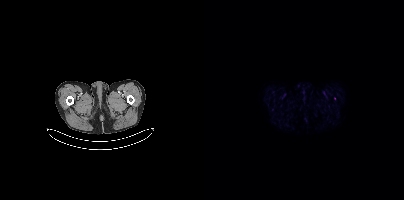
Paired axial CT (left) and PSMA PET (right), 18F tracer. No PSMA-avid tumor lesions on this slice.